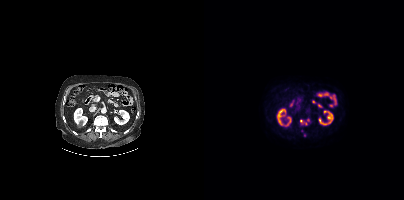
Coordinates are pixels of the whole 404×200 image, on the PET (right) panel. PSMA-avid tumor lesion bounding box (x0, y0)-(x1, y1): (301, 120)-(307, 125). Two-panel axial: CT | PSMA PET, [18F]PSMA-1007 tracer. Acquired on Siemens Biograph mCT Flow 20.